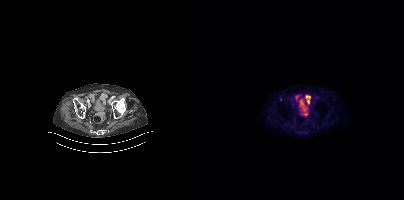
This slice has no annotated PSMA-avid lesion.